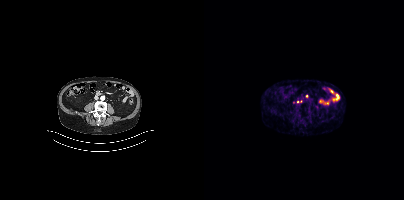
Findings: Coordinates are pixels of the whole 404×200 image, on the PET (right) panel. PSMA-avid tumor lesion bounding box (x0, y0)-(x1, y1): (298, 100)-(302, 102). Small PSMA-avid focus (2 to 4 PET voxels across) near (center x, center y): (306, 96).
Technique: Paired axial CT (left) and PSMA PET (right), 68Ga-PSMA tracer. acquired on Siemens Biograph mCT Flow 20.